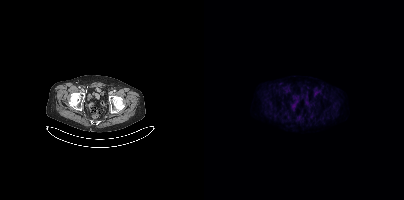
- Left: CT. Right: PSMA PET, same axial level, 18F tracer
- acquired on Siemens Biograph mCT Flow 20
Findings: No PSMA-avid tumor lesions on this slice.